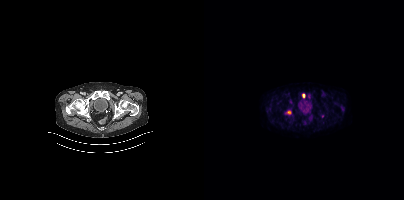
Coordinates are pixels of the whole 404×200 image, on the PET (right) panel. (showing 3 of 4 foci) PSMA-avid tumor lesion bounding box (x1, y1, x2, y2): x1=287 y1=110 x2=291 y2=114. Small PSMA-avid foci (2 to 4 PET voxels across) near (center x, center y): (303, 95); (322, 115).